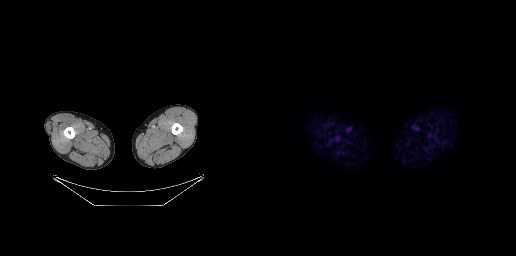
- Two-panel axial: CT | PSMA PET, 18F tracer
- acquired on GE Discovery 690
- slice 6 of 263
Findings: No PSMA-avid tumor lesions on this slice.